Technique: Paired axial CT (left) and PSMA PET (right), [18F]PSMA-1007 tracer.
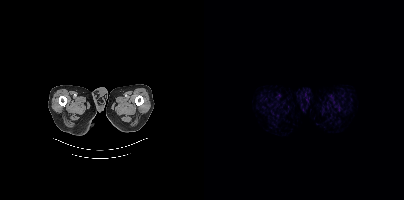
Findings: This slice has no annotated PSMA-avid lesion.